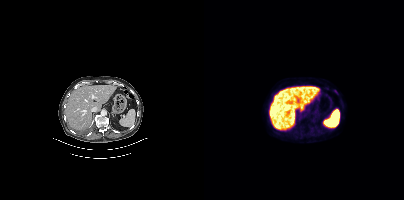
{"modality":"PSMA PET/CT","view":"axial","tracer":"18F-PSMA","image_size":[404,200],"boxes_on":"pet_panel","coord_format":"x0,y0,x1,y1","lesion_bboxes":[],"small_foci_centers":[[335,91]]}